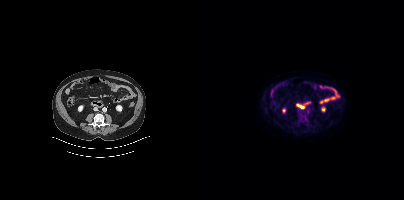
modality: PSMA PET/CT | tracer: [18F]PSMA-1007 | view: axial
No tumor lesions annotated on this slice.